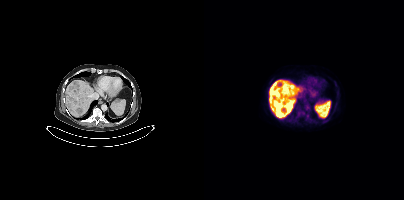
Technique: Two-panel axial: CT | PSMA PET, [18F]PSMA-1007 tracer.
Findings: Coordinates are pixels of the whole 404×200 image, on the PET (right) panel. PSMA-avid tumor lesion bounding boxes (x0,y0,x1,y1): [270,89,277,96] [277,111,281,115] [276,82,280,86].